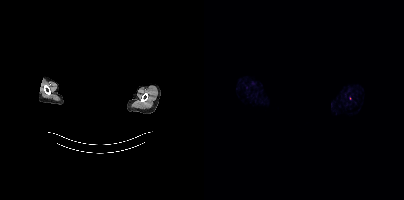
- Left: CT. Right: PSMA PET, same axial level, 68Ga tracer
- PET matrix 200×200, 4.1 mm in-plane voxel size
- a rectangular block over the head has been blanked out for de-identification
Findings: This slice has no annotated PSMA-avid lesion.